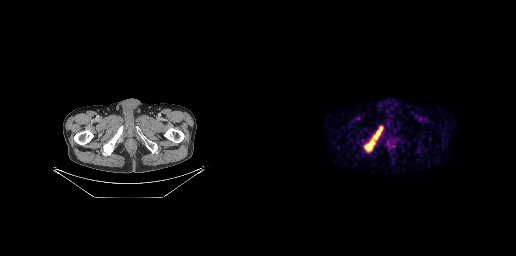
Coordinates are pixels of the whole 516×256 image, on the PET (right) panel. PSMA-avid tumor lesion bounding boxes (x1, y1, x2, y2): x1=364 y1=140 x2=375 y2=152 | x1=372 y1=126 x2=383 y2=140.